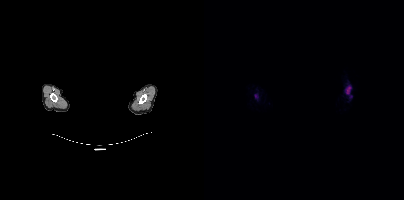
redaction: privacy mask over head | modality: PSMA PET/CT | tracer: 18F | view: axial
Coordinates are pixels of the whole 404×200 image, on the PET (right) panel. (showing 2 of 3 foci) PSMA-avid tumor lesion bounding box (x1, y1, x2, y2): x1=346 y1=86 x2=351 y2=94. Small PSMA-avid focus (2 to 4 PET voxels across) near (center x, center y): (255, 95).